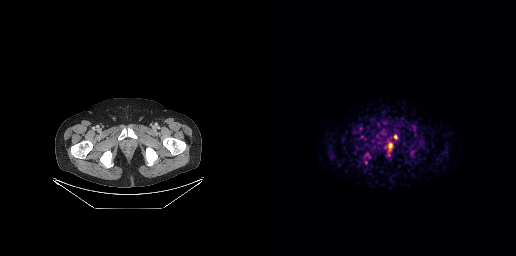
Findings: Coordinates are pixels of the whole 516×256 image, on the PET (right) panel. (showing 2 of 3 foci) PSMA-avid tumor lesion bounding box (x0,y0,x1,y1): [388,142,392,147]. Small PSMA-avid focus (2 to 4 PET voxels across) near (center x, center y): (395, 136).
Technique: Left: CT. Right: PSMA PET, same axial level, 68Ga tracer.